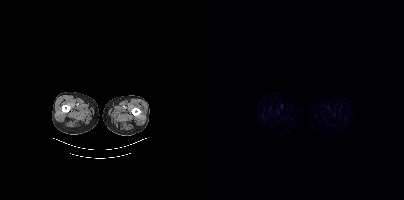
Left: CT. Right: PSMA PET, same axial level, [18F]PSMA-1007 tracer. Slice position z = -1586 mm. No tumor lesions annotated on this slice.